Two-panel axial: CT | PSMA PET, 18F tracer. Slice 88 of 165. PET matrix 168×168, 4.1 mm in-plane voxel size.
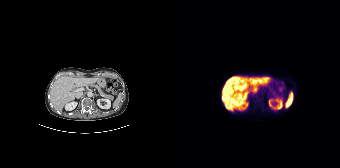
No PSMA-avid tumor lesions on this slice.